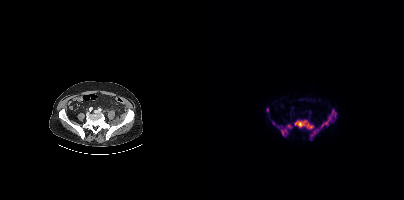
{"modality":"PSMA PET/CT","view":"axial","tracer":"18F-PSMA","image_size":[404,200],"boxes_on":"pet_panel","coord_format":"x0,y0,x1,y1","lesion_bboxes":[[294,120,313,128],[310,118,334,138],[330,109,336,117],[277,125,283,134],[272,121,275,125]],"small_foci_centers":[[289,126],[267,109],[285,130]]}